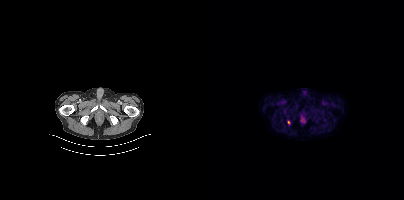
Coordinates are pixels of the whole 404×200 image, on the PET (right) panel. Small PSMA-avid focus (2 to 4 PET voxels across) near (center x, center y): (288, 122).
modality: PSMA PET/CT | tracer: 18F | view: axial